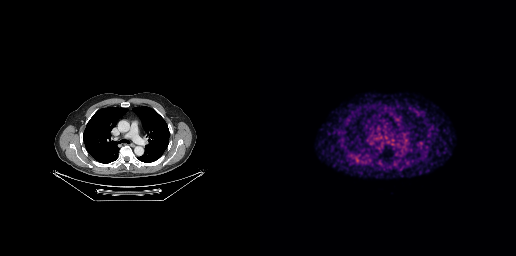
Coordinates are pixels of the whole 516×256 image, on the PET (right) panel. Small PSMA-avid focus (2 to 4 PET voxels across) near (center x, center y): (421, 143). Left: CT. Right: PSMA PET, same axial level, 68Ga tracer. PET matrix 256×256, 2.7 mm in-plane voxel size.